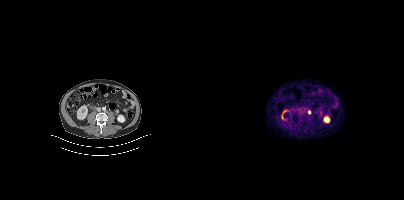
Technique: Paired axial CT (left) and PSMA PET (right), 18F tracer.
Findings: Coordinates are pixels of the whole 404×200 image, on the PET (right) panel. Small PSMA-avid focus (2 to 4 PET voxels across) near (center x, center y): (309, 112).